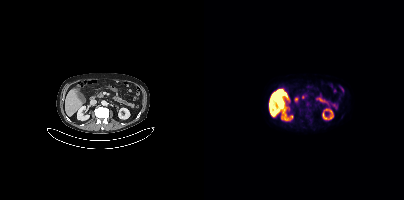
Findings: No PSMA-avid tumor lesions on this slice.
Technique: Left: CT. Right: PSMA PET, same axial level, [18F]PSMA-1007 tracer.